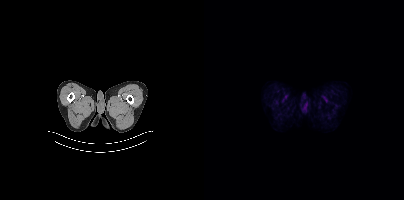
No tumor lesions annotated on this slice.